Technique: Left: CT. Right: PSMA PET, same axial level, [18F]PSMA-1007 tracer. acquired on Siemens Biograph mCT Flow 20. slice 317 of 403. PET matrix 200×200, 4.1 mm in-plane voxel size.
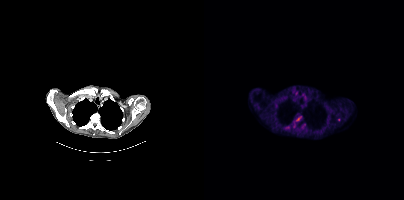
Findings: Coordinates are pixels of the whole 404×200 image, on the PET (right) panel. (showing 2 of 3 foci) PSMA-avid tumor lesion bounding box (x0,y0,x1,y1): [296,116,301,120]. Small PSMA-avid focus (2 to 4 PET voxels across) near (center x, center y): (338, 119).